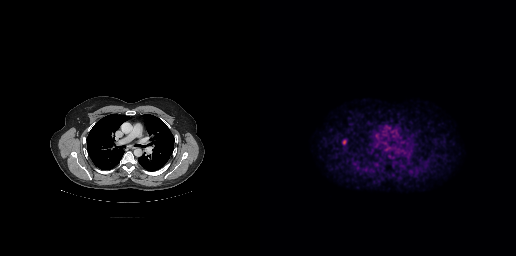
Findings: Coordinates are pixels of the whole 516×256 image, on the PET (right) panel. PSMA-avid tumor lesion bounding box (x1, y1, x2, y2): x1=343 y1=140 x2=345 y2=144.
- Left: CT. Right: PSMA PET, same axial level, 18F-PSMA tracer
- slice position z = -259 mm
- PET matrix 256×256, 2.7 mm in-plane voxel size